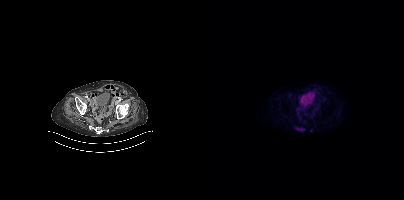
Coordinates are pixels of the whole 404×200 image, on the PET (right) panel. PSMA-avid tumor lesion bounding box (x0, y0)-(x1, y1): (296, 127)-(304, 130). Small PSMA-avid focus (2 to 4 PET voxels across) near (center x, center y): (311, 130).